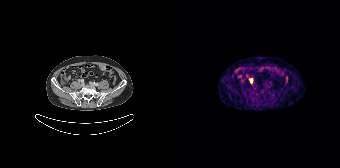
Left: CT. Right: PSMA PET, same axial level, 68Ga tracer. Coordinates are pixels of the whole 340×168 image, on the PET (right) panel. Small PSMA-avid focus (2 to 4 PET voxels across) near (center x, center y): (251, 80).